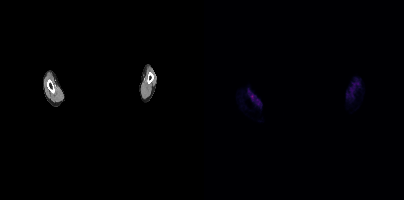
The face region was removed for patient privacy by blanking a rectangle over the head.
This slice has no annotated PSMA-avid lesion.